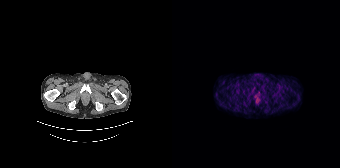
Findings: No tumor lesions annotated on this slice.
- Two-panel axial: CT | PSMA PET, [68Ga]Ga-PSMA-11 tracer